Left: CT. Right: PSMA PET, same axial level, 18F-PSMA tracer. Slice position z = -878 mm. A rectangle over the head was blacked out to remove identifiable facial features.
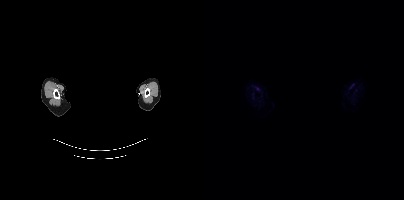
No tumor lesions annotated on this slice.